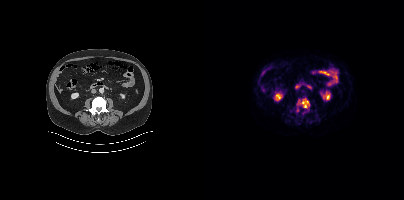
{"modality":"PSMA PET/CT","view":"axial","tracer":"18F-PSMA","image_size":[404,200],"boxes_on":"pet_panel","coord_format":"x0,y0,x1,y1","lesion_bboxes":[[296,99,309,112]]}